- head region blanked for anonymization (face removed)
- Paired axial CT (left) and PSMA PET (right), 68Ga-PSMA tracer
- acquired on Siemens Biograph mCT Flow 20
- slice 348 of 411
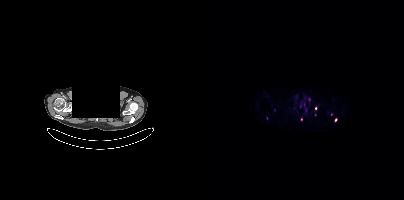
Findings: Coordinates are pixels of the whole 404×200 image, on the PET (right) panel. (showing 4 of 8 foci) Small PSMA-avid foci (2 to 4 PET voxels across) near (center x, center y): (309, 99); (301, 119); (315, 108); (335, 119).